- Left: CT. Right: PSMA PET, same axial level, 18F tracer
- acquired on Siemens Biograph mCT Flow 20
- slice position z = -1334 mm
- PET matrix 200×200, 4.1 mm in-plane voxel size
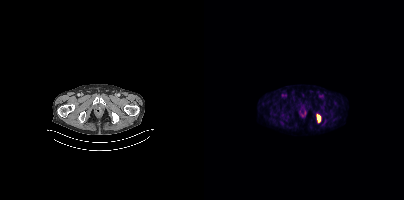
Findings: Coordinates are pixels of the whole 404×200 image, on the PET (right) panel. PSMA-avid tumor lesion bounding box (x0,y0,x1,y1): [317,114,320,122].